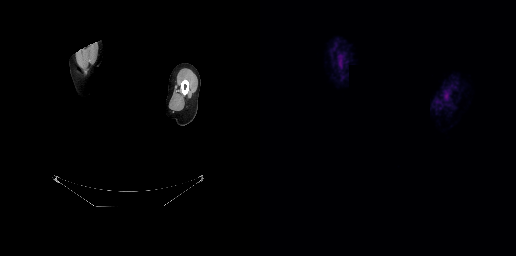
Findings: Negative for PSMA-avid disease on this slice.
Technique: Paired axial CT (left) and PSMA PET (right), [18F]PSMA-1007 tracer. acquired on GE Discovery 690. slice position z = -14 mm. PET matrix 256×256, 2.7 mm in-plane voxel size.
Note: De-identified by setting a box covering the face to black before release.